Technique: Paired axial CT (left) and PSMA PET (right), [68Ga]Ga-PSMA-11 tracer. slice position z = -1326 mm. PET matrix 168×168, 4.1 mm in-plane voxel size.
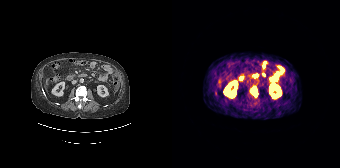
Findings: Coordinates are pixels of the whole 340×168 image, on the PET (right) panel. PSMA-avid tumor lesion bounding box (x1, y1, x2, y2): x1=250 y1=86 x2=257 y2=95.